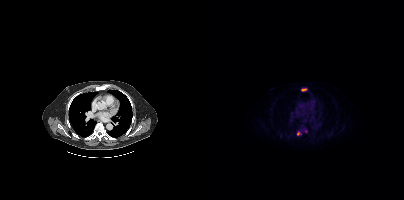
Findings: Coordinates are pixels of the whole 404×200 image, on the PET (right) panel. (showing 2 of 3 foci) PSMA-avid tumor lesion bounding box (x0, y0)-(x1, y1): (301, 89)-(306, 90). Small PSMA-avid focus (2 to 4 PET voxels across) near (center x, center y): (298, 133).
- Left: CT. Right: PSMA PET, same axial level, 18F-PSMA tracer
- slice position z = -1010 mm